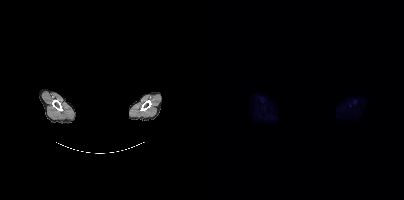
Privacy masking over the head, with the pixels inside a rectangle set to black. Paired axial CT (left) and PSMA PET (right), 18F tracer. Acquired on Siemens Biograph mCT Flow 20. Slice 383 of 435. PET matrix 200×200, 4.1 mm in-plane voxel size. Negative for PSMA-avid disease on this slice.